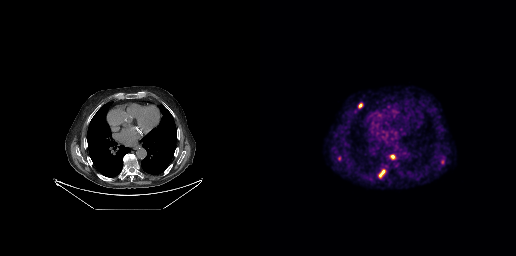
Coordinates are pixels of the whole 516×256 image, on the PET (right) panel. PSMA-avid tumor lesion bounding boxes (x0, y0)-(x1, y1): (379, 169)-(385, 177); (390, 155)-(395, 159); (359, 103)-(362, 107); (338, 156)-(340, 160). Two-panel axial: CT | PSMA PET, 18F tracer. Acquired on GE Discovery 690. Slice 184 of 263. PET matrix 256×256, 2.7 mm in-plane voxel size.